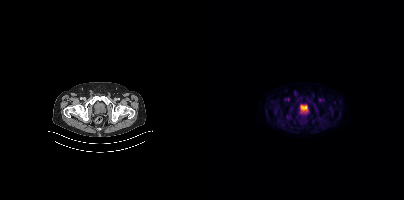
{"image_size":[404,200],"boxes_on":"pet_panel","coord_format":"x0,y0,x1,y1","lesion_bboxes":[],"small_foci_centers":[[286,116]],"modality":"PSMA PET/CT","view":"axial","tracer":"18F"}